Any black rectangle over the head is a privacy mask, not anatomy.
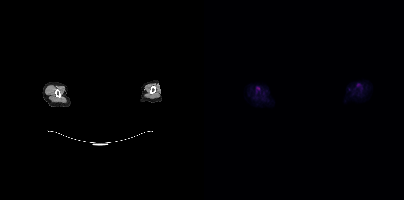
This slice has no annotated PSMA-avid lesion.